Two-panel axial: CT | PSMA PET, 18F-PSMA tracer. Slice 40 of 263.
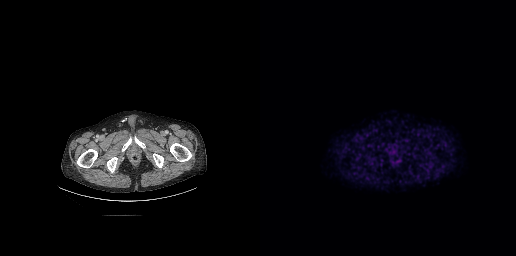
Coordinates are pixels of the whole 516×256 image, on the PET (right) panel. PSMA-avid tumor lesion bounding boxes (x0, y0)-(x1, y1): (388, 149)-(395, 156) | (391, 158)-(399, 163).